Technique: Two-panel axial: CT | PSMA PET, [68Ga]Ga-PSMA-11 tracer.
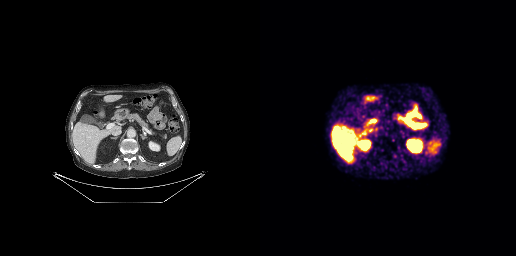
Findings: Negative for PSMA-avid disease on this slice.